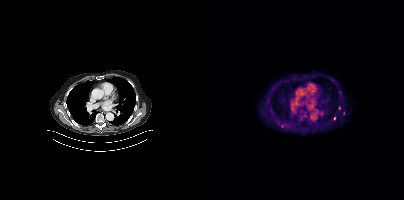
Paired axial CT (left) and PSMA PET (right), 18F-PSMA tracer. Slice 289 of 429. PET matrix 200×200, 4.1 mm in-plane voxel size.
Coordinates are pixels of the whole 404×200 image, on the PET (right) panel. PSMA-avid tumor lesion bounding boxes (partial; 2 more foci not listed):
| # | x0 | y0 | x1 | y1 |
|---|---|---|---|---|
| 1 | 333 | 116 | 335 | 120 |